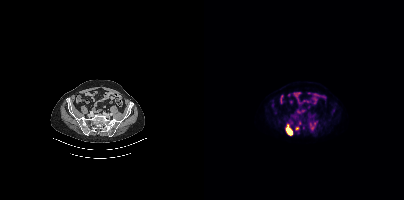
{"modality":"PSMA PET/CT","view":"axial","tracer":"[18F]PSMA-1007","image_size":[404,200],"boxes_on":"pet_panel","coord_format":"x0,y0,x1,y1","lesion_bboxes":[[286,125,292,135]],"small_foci_centers":[[297,128]]}